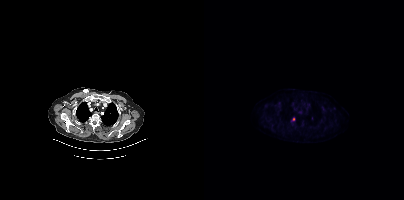
Findings: Coordinates are pixels of the whole 404×200 image, on the PET (right) panel. PSMA-avid tumor lesion bounding box (x0, y0)-(x1, y1): (291, 117)-(295, 121).
- Two-panel axial: CT | PSMA PET, 18F-PSMA tracer